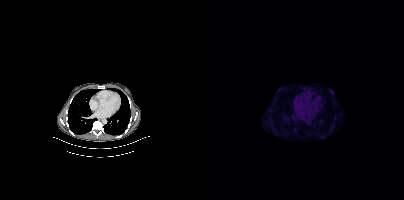
No tumor lesions annotated on this slice.